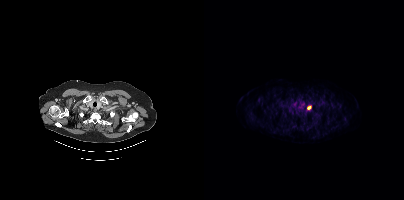
{"modality":"PSMA PET/CT","view":"axial","tracer":"[18F]PSMA-1007","image_size":[404,200],"boxes_on":"pet_panel","coord_format":"x0,y0,x1,y1","lesion_bboxes":[[307,106,311,109]]}